Paired axial CT (left) and PSMA PET (right), 68Ga-PSMA tracer. Acquired on Siemens Biograph 64-4R TruePoint. Slice 14 of 165. PET matrix 168×168, 4.1 mm in-plane voxel size.
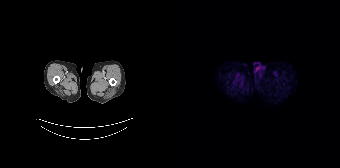
This slice has no annotated PSMA-avid lesion.